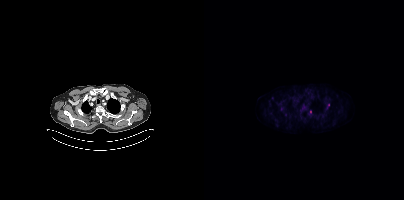
- Paired axial CT (left) and PSMA PET (right), 18F-PSMA tracer
Findings: Coordinates are pixels of the whole 404×200 image, on the PET (right) panel. (showing 1 of 2 foci) Small PSMA-avid focus (2 to 4 PET voxels across) near (center x, center y): (328, 104).